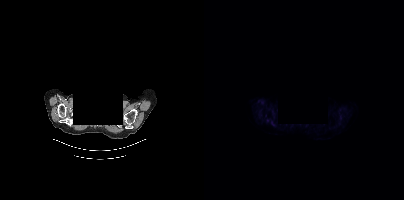
Technique: Left: CT. Right: PSMA PET, same axial level, [18F]PSMA-1007 tracer.
Note: An anonymization step blacked out a rectangle over the head in this scan.
Findings: Coordinates are pixels of the whole 404×200 image, on the PET (right) panel. (showing 1 of 2 foci) PSMA-avid tumor lesion bounding box (x0,y0,x1,y1): [271,120,275,126].